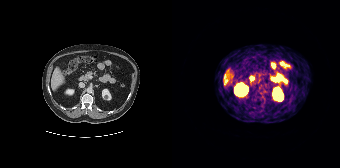
Negative for PSMA-avid disease on this slice.
modality: PSMA PET/CT | tracer: 68Ga-PSMA | view: axial